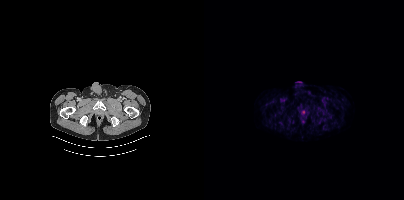
Coordinates are pixels of the whole 404×200 image, on the PET (right) panel. Small PSMA-avid focus (2 to 4 PET voxels across) near (center x, center y): (303, 111).